- de-identified by setting a box covering the face to black before release
- Left: CT. Right: PSMA PET, same axial level, [18F]PSMA-1007 tracer
- PET matrix 200×200, 4.1 mm in-plane voxel size
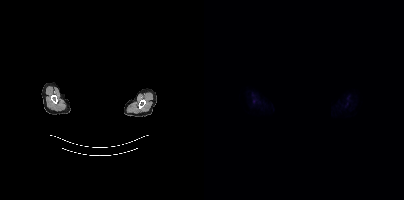
Findings: Negative for PSMA-avid disease on this slice.